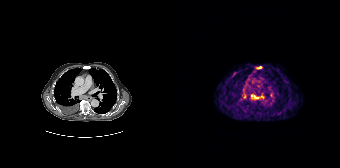
Findings: Coordinates are pixels of the whole 340×168 image, on the PET (right) panel. PSMA-avid tumor lesion bounding boxes (x0,y0,x1,y1): [251,95,259,98] [256,66,262,69]. Small PSMA-avid focus (2 to 4 PET voxels across) near (center x, center y): (262, 96).
- Left: CT. Right: PSMA PET, same axial level, 68Ga-PSMA tracer
- acquired on Siemens Biograph 64-4R TruePoint
- PET matrix 168×168, 4.1 mm in-plane voxel size